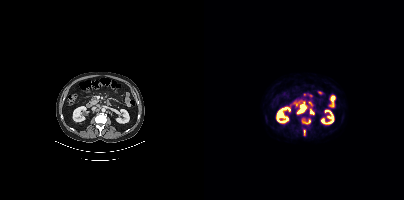
Findings: Coordinates are pixels of the whole 404×200 image, on the PET (right) panel. (showing 2 of 4 foci) PSMA-avid tumor lesion bounding boxes (x0,y0,x1,y1): [297,104,306,113]; [310,109,314,114].
Technique: Left: CT. Right: PSMA PET, same axial level, 18F tracer. acquired on Siemens Biograph mCT Flow 20. slice position z = -1317 mm.